Paired axial CT (left) and PSMA PET (right), 18F tracer. Acquired on Siemens Biograph mCT Flow 20. PET matrix 200×200, 4.1 mm in-plane voxel size.
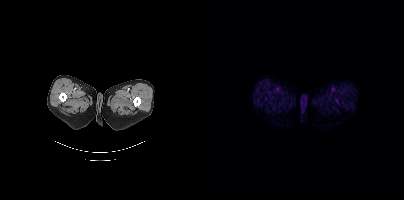
This slice has no annotated PSMA-avid lesion.